Two-panel axial: CT | PSMA PET, 18F-PSMA tracer. Slice position z = -988 mm.
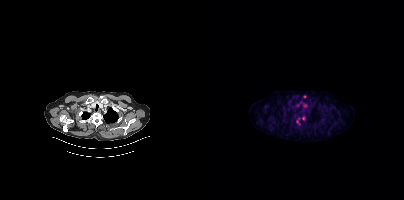
Coordinates are pixels of the whole 404×200 image, on the PET (right) panel. PSMA-avid tumor lesion bounding boxes:
| # | x0 | y0 | x1 | y1 |
|---|---|---|---|---|
| 1 | 296 | 118 | 300 | 124 |
Small PSMA-avid foci (2 to 4 PET voxels across) near (center x, center y): (303, 118); (304, 96).